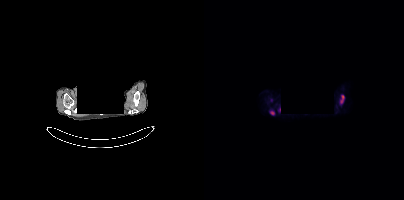
Findings: Coordinates are pixels of the whole 404×200 image, on the PET (right) panel. PSMA-avid tumor lesion bounding boxes (x1, y1, x2, y2): x1=340 y1=95 x2=344 y2=103; x1=270 y1=111 x2=274 y2=114.
- Paired axial CT (left) and PSMA PET (right), 18F-PSMA tracer
- acquired on Siemens Biograph mCT Flow 20
- PET matrix 200×200, 4.1 mm in-plane voxel size
- the face region was removed for patient privacy by blanking a rectangle over the head